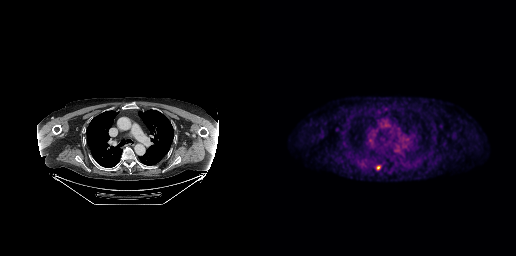
Two-panel axial: CT | PSMA PET, 18F tracer. Acquired on GE Discovery 690. Slice position z = -370 mm. PET matrix 256×256, 2.7 mm in-plane voxel size. Coordinates are pixels of the whole 516×256 image, on the PET (right) panel. PSMA-avid tumor lesion bounding box (x1, y1, x2, y2): x1=376 y1=166 x2=380 y2=169.